modality: PSMA PET/CT | tracer: 18F-PSMA | view: axial
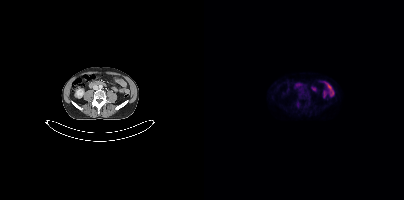
This slice has no annotated PSMA-avid lesion.